modality: PSMA PET/CT | tracer: 18F-PSMA | view: axial
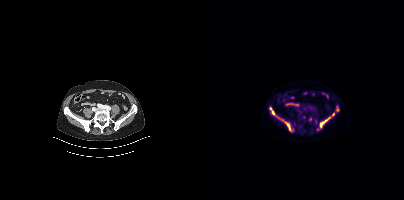
Coordinates are pixels of the whole 404×200 image, on the PET (right) panel. (showing 5 of 8 foci) PSMA-avid tumor lesion bounding boxes (x0, y0)-(x1, y1): (320, 113)-(334, 128); (281, 119)-(291, 131); (271, 112)-(279, 118); (336, 106)-(339, 111); (309, 117)-(311, 121).